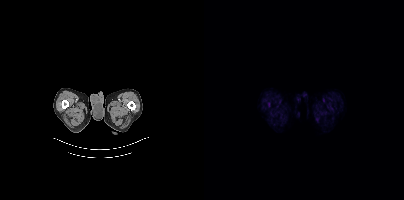
{"modality":"PSMA PET/CT","view":"axial","tracer":"[18F]PSMA-1007","image_size":[404,200],"boxes_on":"pet_panel","coord_format":"x0,y0,x1,y1","psma_avid_lesions":false}